Left: CT. Right: PSMA PET, same axial level, [18F]PSMA-1007 tracer. Slice position z = -928 mm. PET matrix 200×200, 4.1 mm in-plane voxel size.
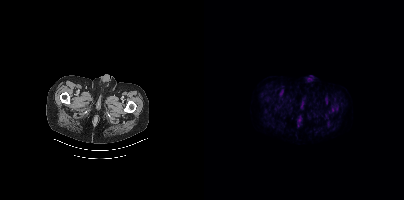
No PSMA-avid tumor lesions on this slice.